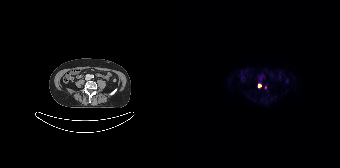
{"image_size":[340,168],"boxes_on":"pet_panel","coord_format":"x0,y0,x1,y1","lesion_bboxes":[],"small_foci_centers":[[258,85]],"modality":"PSMA PET/CT","view":"axial","tracer":"18F-PSMA"}